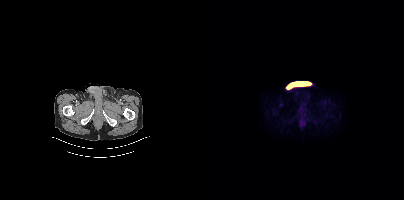
No tumor lesions annotated on this slice. Paired axial CT (left) and PSMA PET (right), 18F-PSMA tracer. Slice 42 of 427.